Paired axial CT (left) and PSMA PET (right), [68Ga]Ga-PSMA-11 tracer. PET matrix 200×200, 4.1 mm in-plane voxel size.
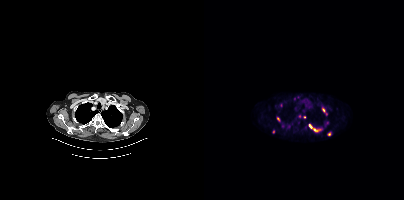
Coordinates are pixels of the whole 404×200 image, on the PET (right) panel. PSMA-avid tumor lesion bounding boxes (partial; 2 more foci not listed):
| # | x0 | y0 | x1 | y1 |
|---|---|---|---|---|
| 1 | 314 | 128 | 321 | 132 |
| 2 | 322 | 108 | 327 | 115 |
| 3 | 309 | 124 | 312 | 128 |
Small PSMA-avid foci (2 to 4 PET voxels across) near (center x, center y): (329, 134); (304, 117); (278, 119); (298, 97); (299, 116); (294, 98); (273, 131).